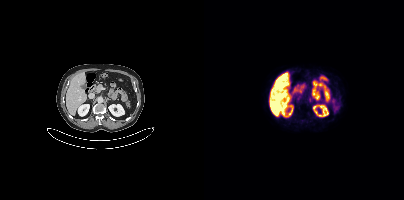
{"modality":"PSMA PET/CT","view":"axial","tracer":"18F","image_size":[404,200],"boxes_on":"pet_panel","coord_format":"x0,y0,x1,y1","lesion_bboxes":[[308,97,313,102],[296,96,300,100]]}